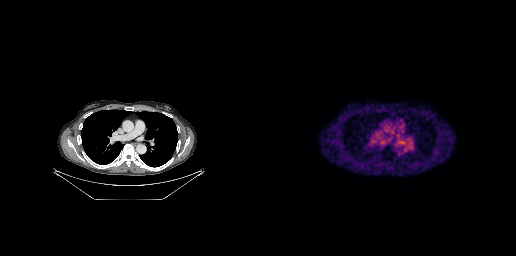
modality: PSMA PET/CT | tracer: [68Ga]Ga-PSMA-11 | view: axial | PET matrix: 256×256
Negative for PSMA-avid disease on this slice.